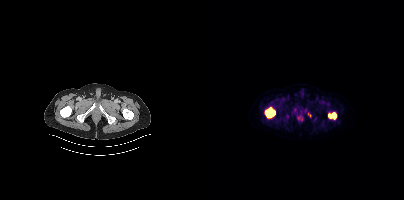
{"modality":"PSMA PET/CT","view":"axial","tracer":"18F-PSMA","image_size":[404,200],"boxes_on":"pet_panel","coord_format":"x0,y0,x1,y1","lesion_bboxes":[[265,107,275,117],[328,112,336,119]]}